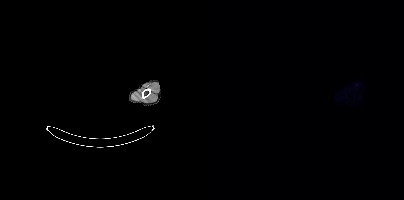
Negative for PSMA-avid disease on this slice. The face region was removed for patient privacy by blanking a rectangle over the head. Two-panel axial: CT | PSMA PET, 18F-PSMA tracer. Slice 382 of 409.